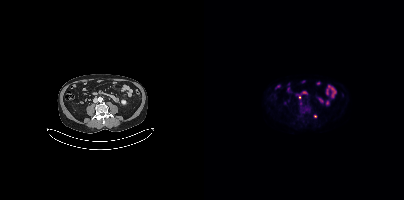
{"modality":"PSMA PET/CT","view":"axial","tracer":"[18F]PSMA-1007","image_size":[404,200],"boxes_on":"pet_panel","coord_format":"x0,y0,x1,y1","partial":true,"lesion_bboxes":[],"small_foci_centers":[[299,96]]}